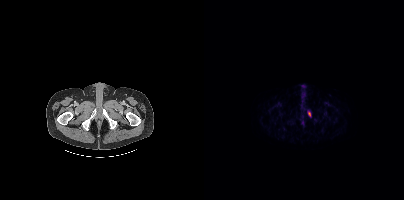
Two-panel axial: CT | PSMA PET, 18F tracer. Coordinates are pixels of the whole 404×200 image, on the PET (right) panel. Small PSMA-avid focus (2 to 4 PET voxels across) near (center x, center y): (309, 113).